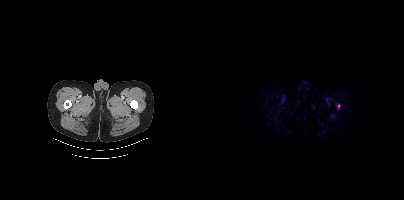
Coordinates are pixels of the whole 404×200 image, on the PET (right) panel. PSMA-avid tumor lesion bounding box (x1, y1, x2, y2): x1=337 y1=104 x2=340 y2=109. Left: CT. Right: PSMA PET, same axial level, 18F-PSMA tracer. Slice 14 of 444. PET matrix 200×200, 4.1 mm in-plane voxel size.